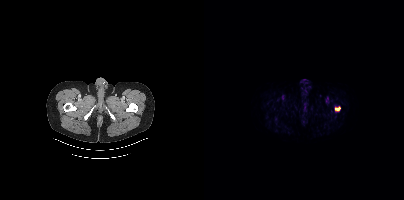
Coordinates are pixels of the whole 404×200 image, on the PET (right) panel. (showing 1 of 2 foci) PSMA-avid tumor lesion bounding box (x0, y0)-(x1, y1): (334, 106)-(340, 111).